Technique: Paired axial CT (left) and PSMA PET (right), 18F tracer. slice 226 of 389.
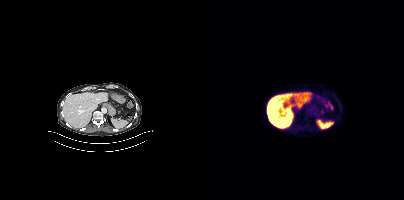
Findings: No PSMA-avid tumor lesions on this slice.